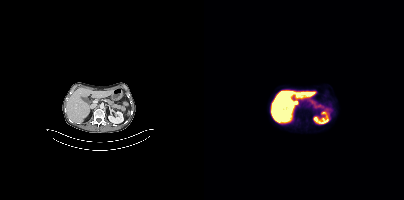
No tumor lesions annotated on this slice.